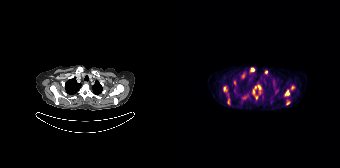
{"image_size":[340,168],"boxes_on":"pet_panel","coord_format":"x0,y0,x1,y1","lesion_bboxes":[[253,85,261,94],[284,89,290,96],[223,86,227,91],[250,67,254,72],[243,94,249,98],[286,100,290,105],[291,85,294,90],[241,73,244,77],[227,99,229,104]],"small_foci_centers":[[266,71],[234,80],[256,97],[259,92]],"modality":"PSMA PET/CT","view":"axial","tracer":"68Ga-PSMA"}